Technique: Two-panel axial: CT | PSMA PET, [18F]PSMA-1007 tracer. PET matrix 200×200, 4.1 mm in-plane voxel size.
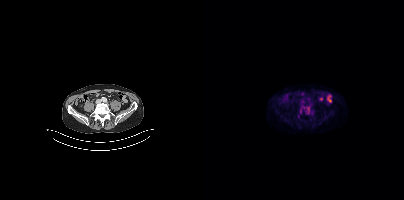
Findings: Coordinates are pixels of the whole 404×200 image, on the PET (right) panel. (showing 3 of 4 foci) PSMA-avid tumor lesion bounding boxes (x0, y0)-(x1, y1): (307, 107)-(309, 111) / (299, 110)-(301, 114). Small PSMA-avid focus (2 to 4 PET voxels across) near (center x, center y): (298, 116).